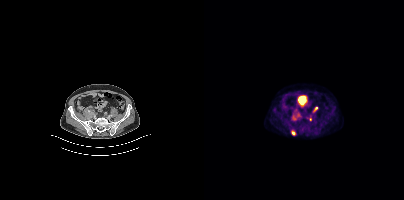
{"modality":"PSMA PET/CT","view":"axial","tracer":"18F-PSMA","image_size":[404,200],"boxes_on":"pet_panel","coord_format":"x0,y0,x1,y1","lesion_bboxes":[[291,129,296,135]]}